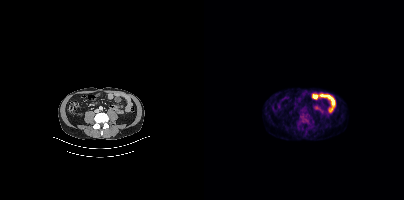
Coordinates are pixels of the whole 404×200 image, on the PET (right) panel. PSMA-avid tumor lesion bounding box (x0, y0)-(x1, y1): (301, 113)-(312, 125).